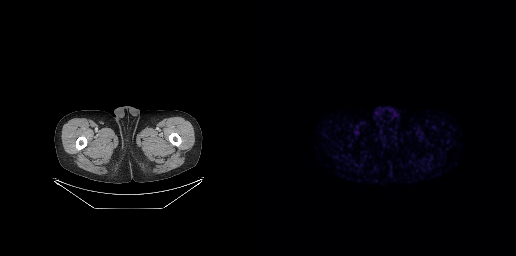
Two-panel axial: CT | PSMA PET, [68Ga]Ga-PSMA-11 tracer. PET matrix 256×256, 2.7 mm in-plane voxel size. No tumor lesions annotated on this slice.